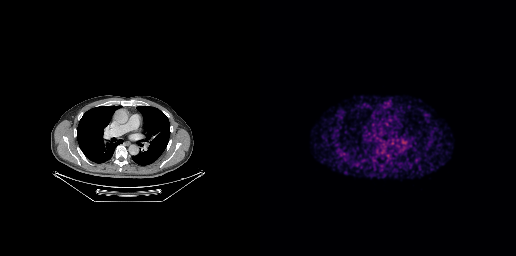
{"modality":"PSMA PET/CT","view":"axial","tracer":"18F-PSMA","image_size":[516,256],"boxes_on":"pet_panel","coord_format":"x0,y0,x1,y1","psma_avid_lesions":false}